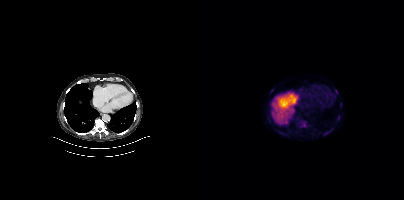
Coordinates are pixels of the whole 404×200 image, on the PET (right) panel. (showing 2 of 3 foci) Small PSMA-avid foci (2 to 4 PET voxels across) near (center x, center y): (338, 117); (337, 92).